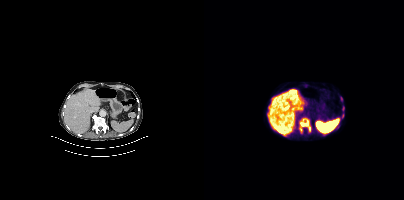
modality: PSMA PET/CT | tracer: 18F | view: axial
Coordinates are pixels of the whole 404×200 image, on the PET (right) panel. PSMA-avid tumor lesion bounding box (x1, y1, x2, y2): x1=299 y1=118 x2=310 y2=132. Small PSMA-avid foci (2 to 4 PET voxels across) near (center x, center y): (343, 108) | (341, 98).